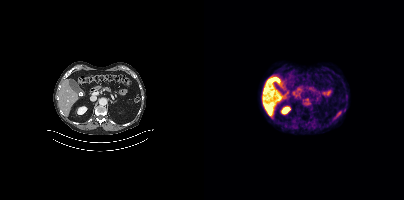
{"modality":"PSMA PET/CT","view":"axial","tracer":"18F-PSMA","image_size":[404,200],"boxes_on":"pet_panel","coord_format":"x0,y0,x1,y1","psma_avid_lesions":false}